Left: CT. Right: PSMA PET, same axial level, [18F]PSMA-1007 tracer. Acquired on Siemens Biograph mCT Flow 20. PET matrix 200×200, 4.1 mm in-plane voxel size.
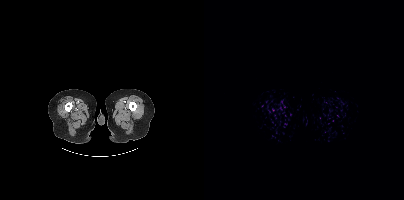
This slice has no annotated PSMA-avid lesion.